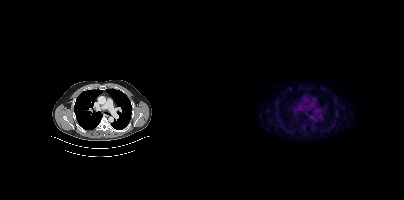
Technique: Left: CT. Right: PSMA PET, same axial level, 18F tracer. acquired on Siemens Biograph mCT Flow 20. slice position z = -434 mm. PET matrix 200×200, 4.1 mm in-plane voxel size.
Findings: Negative for PSMA-avid disease on this slice.